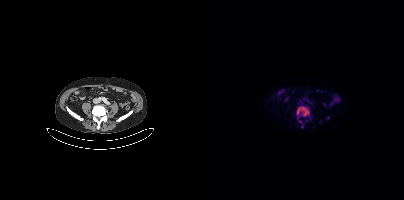
Coordinates are pixels of the whole 404×200 image, on the PET (right) panel. (showing 2 of 3 foci) PSMA-avid tumor lesion bounding box (x0,y0,x1,y1): [296,106,309,117]. Small PSMA-avid focus (2 to 4 PET voxels across) near (center x, center y): (300, 121).